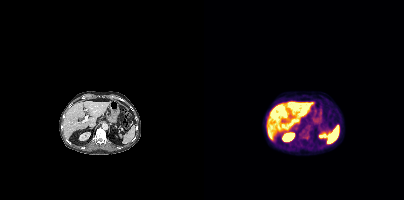
Findings: Coordinates are pixels of the whole 404×200 image, on the PET (right) panel. PSMA-avid tumor lesion bounding box (x1, y1, x2, y2): x1=302 y1=136 x2=308 y2=140.
Technique: Paired axial CT (left) and PSMA PET (right), 18F tracer. slice 211 of 389.